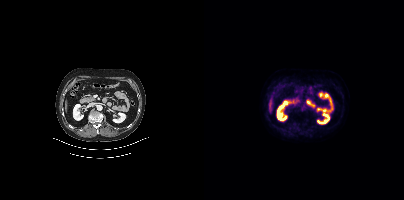
modality: PSMA PET/CT | tracer: 18F | view: axial
This slice has no annotated PSMA-avid lesion.